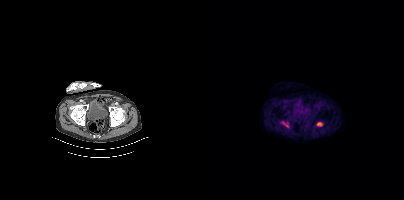
Coordinates are pixels of the whole 404×200 image, on the PET (right) panel. PSMA-avid tumor lesion bounding boxes:
| # | x0 | y0 | x1 | y1 |
|---|---|---|---|---|
| 1 | 316 | 122 | 323 | 126 |
| 2 | 282 | 122 | 288 | 126 |
Paired axial CT (left) and PSMA PET (right), [18F]PSMA-1007 tracer. Acquired on Siemens Biograph mCT Flow 20. PET matrix 200×200, 4.1 mm in-plane voxel size.